Left: CT. Right: PSMA PET, same axial level, 18F tracer.
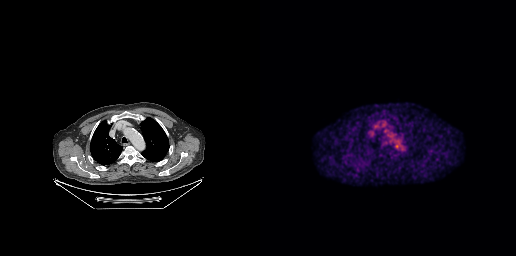
Coordinates are pixels of the whole 516×256 image, on the PET (right) panel. PSMA-avid tumor lesion bounding boxes:
| # | x0 | y0 | x1 | y1 |
|---|---|---|---|---|
| 1 | 395 | 144 | 398 | 148 |